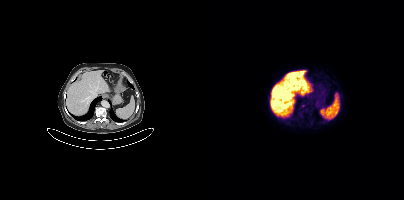
Findings: Coordinates are pixels of the whole 404×200 image, on the PET (right) panel. PSMA-avid tumor lesion bounding box (x1, y1, x2, y2): x1=301 y1=104 x2=305 y2=107.
Technique: Paired axial CT (left) and PSMA PET (right), 18F-PSMA tracer. acquired on Siemens Biograph mCT Flow 20. slice 258 of 433.